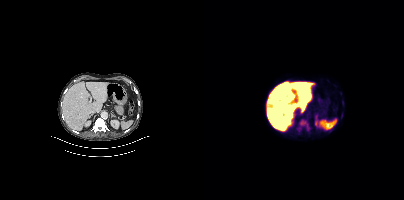
modality: PSMA PET/CT | tracer: 18F | view: axial | PET matrix: 200×200
Coordinates are pixels of the whole 404×200 image, on the PET (right) panel. (showing 2 of 3 foci) PSMA-avid tumor lesion bounding boxes (x1, y1, x2, y2): x1=299 y1=120 x2=310 y2=130; x1=342 y1=100 x2=343 y2=105.